modality: PSMA PET/CT | tracer: 18F-PSMA | view: axial | PET matrix: 200×200
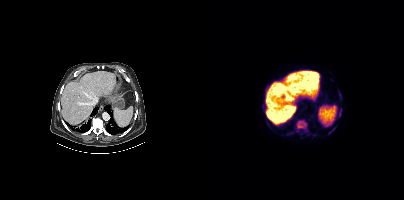
Coordinates are pixels of the whole 404×200 image, on the PET (right) panel. (showing 4 of 6 foci) PSMA-avid tumor lesion bounding boxes (x0, y0)-(x1, y1): (296, 119)-(307, 131) | (339, 112)-(340, 116). Small PSMA-avid foci (2 to 4 PET voxels across) near (center x, center y): (339, 91) | (334, 127).